- Paired axial CT (left) and PSMA PET (right), 18F-PSMA tracer
- slice 116 of 425
- PET matrix 200×200, 4.1 mm in-plane voxel size
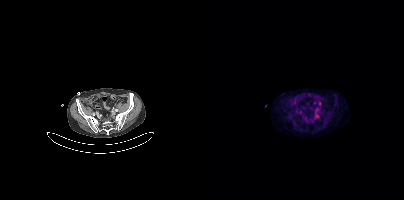
Findings: Coordinates are pixels of the whole 404×200 image, on the PET (right) panel. (showing 2 of 4 foci) PSMA-avid tumor lesion bounding box (x0,y0,x1,y1): [315,112,316,118]. Small PSMA-avid focus (2 to 4 PET voxels across) near (center x, center y): (296, 110).